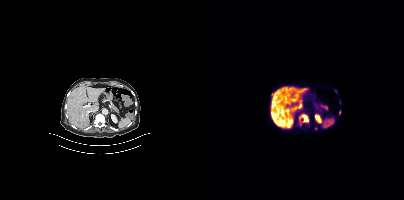
- Left: CT. Right: PSMA PET, same axial level, 18F-PSMA tracer
- slice 208 of 403
- PET matrix 200×200, 4.1 mm in-plane voxel size
Findings: Coordinates are pixels of the whole 404×200 image, on the PET (right) panel. (showing 6 of 7 foci) PSMA-avid tumor lesion bounding boxes (x1, y1, x2, y2): x1=271 y1=112 x2=279 y2=123 / x1=302 y1=115 x2=308 y2=121 / x1=298 y1=89 x2=303 y2=92 / x1=286 y1=108 x2=289 y2=112. Small PSMA-avid foci (2 to 4 PET voxels across) near (center x, center y): (282, 111) / (339, 112).